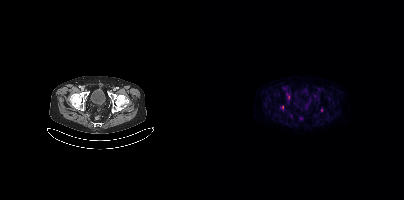
{"modality":"PSMA PET/CT","view":"axial","tracer":"18F-PSMA","image_size":[404,200],"boxes_on":"pet_panel","coord_format":"x0,y0,x1,y1","partial":true,"lesion_bboxes":[],"small_foci_centers":[[289,96]]}